modality: PSMA PET/CT | tracer: [68Ga]Ga-PSMA-11 | view: axial | redaction: head region blanked (face removed)
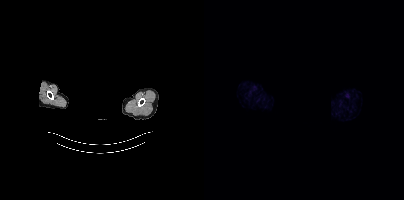
This slice has no annotated PSMA-avid lesion.